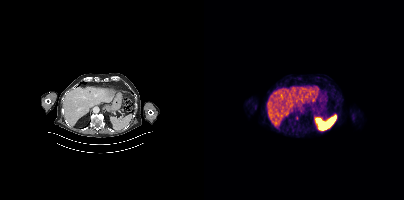
Two-panel axial: CT | PSMA PET, [18F]PSMA-1007 tracer. PET matrix 200×200, 4.1 mm in-plane voxel size. Negative for PSMA-avid disease on this slice.